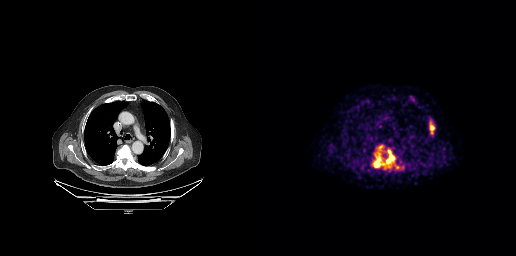
Coordinates are pixels of the whole 516×256 image, on the PET (right) panel. PSMA-avid tumor lesion bounding boxes (x0,y0,x1,y1): [372,145,395,169] [429,121,435,134] [395,165,399,168].
modality: PSMA PET/CT | tracer: [68Ga]Ga-PSMA-11 | view: axial | PET matrix: 256×256